Left: CT. Right: PSMA PET, same axial level, 68Ga tracer. Slice position z = -1380 mm.
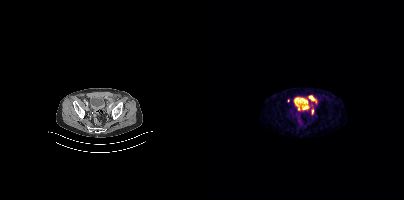
Coordinates are pixels of the whole 404×200 image, on the PET (right) panel. (showing 4 of 5 foci) PSMA-avid tumor lesion bounding boxes (x0, y0)-(x1, y1): (304, 105)-(309, 109) | (309, 96)-(316, 102) | (312, 109)-(313, 113). Small PSMA-avid focus (2 to 4 PET voxels across) near (center x, center y): (299, 108).